Two-panel axial: CT | PSMA PET, 18F tracer. Acquired on Siemens Biograph mCT Flow 20. Slice position z = -950 mm.
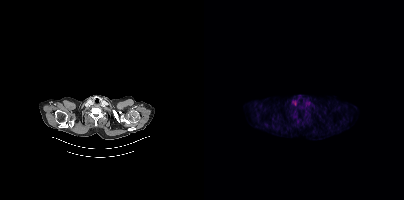
This slice has no annotated PSMA-avid lesion.